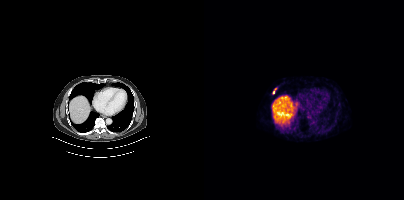
Coordinates are pixels of the whole 404×200 image, on the PET (right) panel. Small PSMA-avid focus (2 to 4 PET voxels across) near (center x, center y): (273, 92).